Technique: Paired axial CT (left) and PSMA PET (right), 18F-PSMA tracer.
Note: A rectangle over the head was blacked out to remove identifiable facial features.
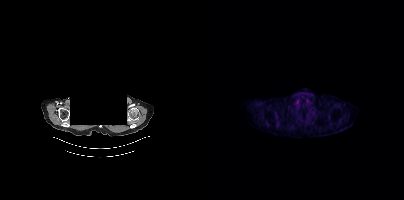
Findings: No PSMA-avid tumor lesions on this slice.